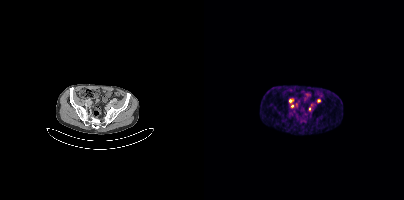
Coordinates are pixels of the whole 404×200 image, on the PET (right) panel. (showing 5 of 6 foci) PSMA-avid tumor lesion bounding box (x0, y0)-(x1, y1): (289, 99)-(293, 102). Small PSMA-avid foci (2 to 4 PET voxels across) near (center x, center y): (318, 100); (292, 106); (309, 108); (296, 104).